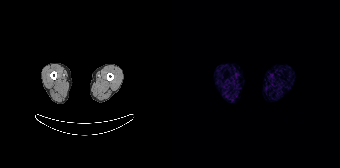
This slice has no annotated PSMA-avid lesion. Two-panel axial: CT | PSMA PET, 68Ga tracer. Acquired on Siemens Biograph 64-4R TruePoint. Slice 9 of 195.